- Left: CT. Right: PSMA PET, same axial level, [18F]PSMA-1007 tracer
- slice 425 of 429
- PET matrix 200×200, 4.1 mm in-plane voxel size
- facial anatomy redacted by setting a rectangular region of the head to black
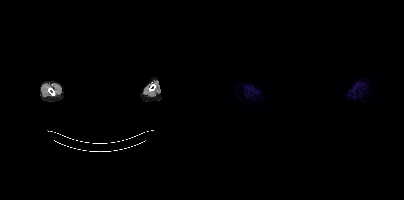
Findings: This slice has no annotated PSMA-avid lesion.